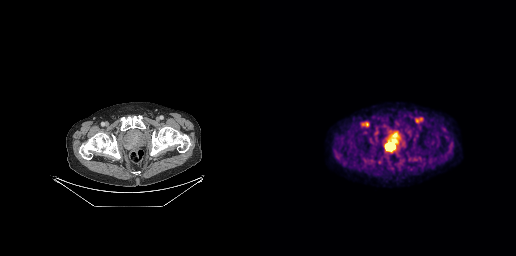
Findings: Coordinates are pixels of the whole 516×256 image, on the PET (right) panel. PSMA-avid tumor lesion bounding box (x0,y0,x1,y1): [385,143,395,150].
- Paired axial CT (left) and PSMA PET (right), [18F]PSMA-1007 tracer
- PET matrix 256×256, 2.7 mm in-plane voxel size